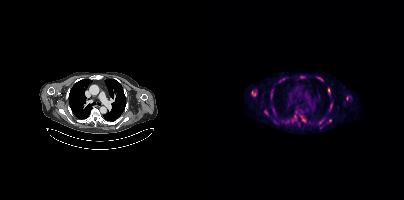
Coordinates are pixels of the whole 404×200 image, on the PET (right) panel. (showing 12 of 14 foci) PSMA-avid tumor lesion bounding boxes (x0, y0)-(x1, y1): (264, 110)-(268, 114) / (317, 77)-(322, 80) / (301, 116)-(305, 121) / (270, 94)-(272, 99) / (346, 96)-(348, 100) / (328, 88)-(329, 92) / (330, 104)-(332, 108). Small PSMA-avid foci (2 to 4 PET voxels across) near (center x, center y): (321, 120) / (330, 120) / (295, 116) / (301, 76) / (254, 94).